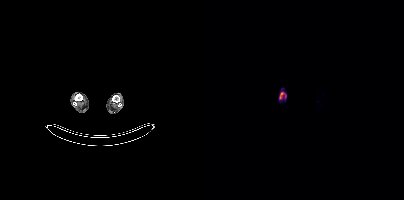
Findings: Coordinates are pixels of the whole 404×200 image, on the PET (right) panel. PSMA-avid tumor lesion bounding box (x0,y0,x1,y1): [279,92,286,99].
- Left: CT. Right: PSMA PET, same axial level, 18F-PSMA tracer
- acquired on Siemens Biograph mCT Flow 20
- slice 99 of 963
- PET matrix 200×200, 4.1 mm in-plane voxel size